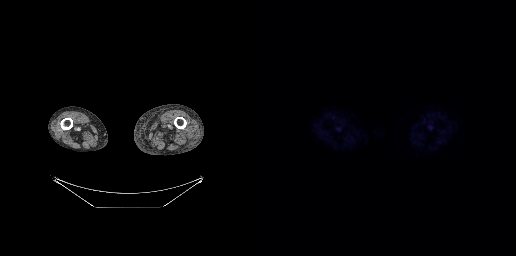
Findings: Negative for PSMA-avid disease on this slice.
Technique: Two-panel axial: CT | PSMA PET, 18F tracer. acquired on GE Discovery 690. PET matrix 256×256, 2.7 mm in-plane voxel size.